Left: CT. Right: PSMA PET, same axial level, 18F-PSMA tracer. Slice position z = -517 mm. PET matrix 200×200, 4.1 mm in-plane voxel size.
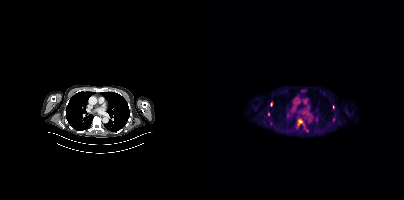
Coordinates are pixels of the whole 404×200 image, on the PET (right) panel. PSMA-avid tumor lesion bounding boxes (partial; 1 more focus not listed):
| # | x0 | y0 | x1 | y1 |
|---|---|---|---|---|
| 1 | 298 | 120 | 302 | 124 |
Small PSMA-avid foci (2 to 4 PET voxels across) near (center x, center y): (271, 104); (333, 107).